Left: CT. Right: PSMA PET, same axial level, 18F tracer. Slice position z = -970 mm.
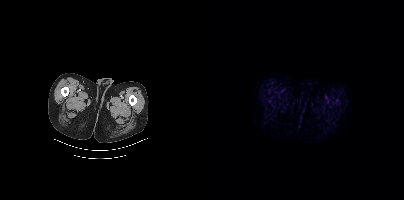
No PSMA-avid tumor lesions on this slice.